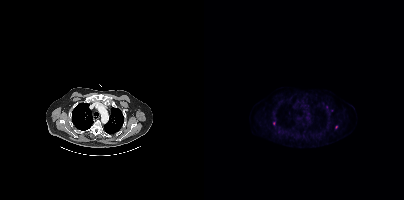
Coordinates are pixels of the whole 404×200 image, on the PET (right) panel. (showing 1 of 3 foci) Small PSMA-avid focus (2 to 4 PET voxels across) near (center x, center y): (274, 123).